Paired axial CT (left) and PSMA PET (right), 18F tracer. Slice position z = -1010 mm. PET matrix 168×168, 4.1 mm in-plane voxel size.
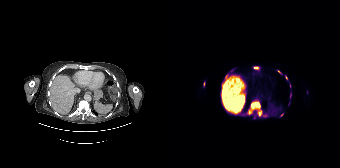
Coordinates are pixels of the whole 340×168 image, on the PET (right) panel. PSMA-avid tumor lesion bounding boxes (partial; 1 more focus not listed):
| # | x0 | y0 | x1 | y1 |
|---|---|---|---|---|
| 1 | 247 | 100 | 262 | 116 |
| 2 | 254 | 66 | 258 | 69 |
| 3 | 203 | 82 | 204 | 86 |
Small PSMA-avid foci (2 to 4 PET voxels across) near (center x, center y): (281, 114); (286, 77); (279, 71); (226, 75); (290, 95); (264, 115).